Left: CT. Right: PSMA PET, same axial level, [68Ga]Ga-PSMA-11 tracer. Acquired on Siemens Biograph 64-4R TruePoint. Slice position z = -1134 mm.
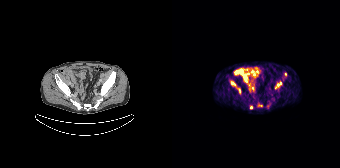
Coordinates are pixels of the whole 340×168 image, on the PET (right) panel. PSMA-avid tumor lesion bounding boxes (partial; 1 more focus not listed):
| # | x0 | y0 | x1 | y1 |
|---|---|---|---|---|
| 1 | 231 | 81 | 235 | 85 |
| 2 | 275 | 82 | 281 | 88 |
| 3 | 238 | 88 | 240 | 93 |
Small PSMA-avid foci (2 to 4 PET voxels across) near (center x, center y): (251, 107); (285, 74).